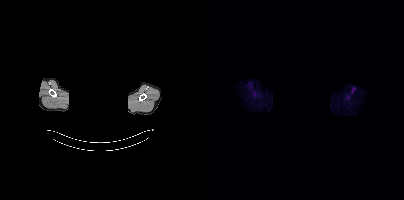
Findings: Coordinates are pixels of the whole 404×200 image, on the PET (right) panel. Small PSMA-avid focus (2 to 4 PET voxels across) near (center x, center y): (348, 96).
Technique: Paired axial CT (left) and PSMA PET (right), 18F-PSMA tracer. slice position z = 1798 mm. PET matrix 200×200, 4.1 mm in-plane voxel size.
Note: Any black rectangle over the head is a privacy mask, not anatomy.